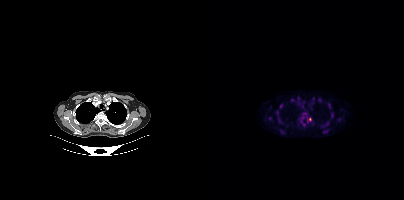
Coordinates are pixels of the whole 404×200 image, on the PET (right) panel. PSMA-avid tumor lesion bounding box (x0,y0,x1,y1): [332,113,333,117]. Small PSMA-avid foci (2 to 4 PET voxels across) near (center x, center y): (281, 105), (310, 119), (277, 112), (269, 118).